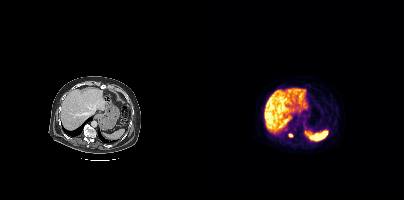
{"modality":"PSMA PET/CT","view":"axial","tracer":"18F","image_size":[404,200],"boxes_on":"pet_panel","coord_format":"x0,y0,x1,y1","lesion_bboxes":[],"small_foci_centers":[[290,135]]}